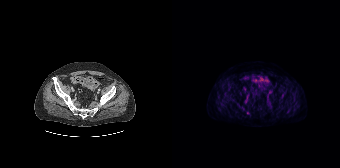
Only PSMA-avid lesion pieces thinner than 2 PET voxels on this slice (not listed).